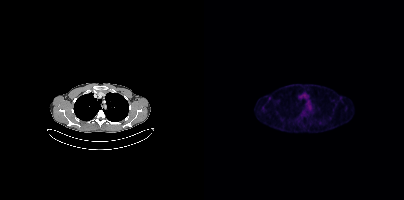
Paired axial CT (left) and PSMA PET (right), [18F]PSMA-1007 tracer. Acquired on Siemens Biograph mCT Flow 20. PET matrix 200×200, 4.1 mm in-plane voxel size. Coordinates are pixels of the whole 404×200 image, on the PET (right) panel. Small PSMA-avid focus (2 to 4 PET voxels across) near (center x, center y): (333, 110).